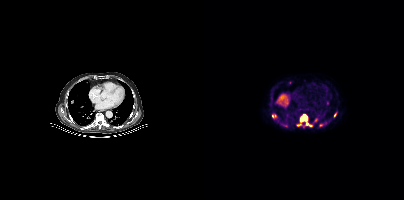
Left: CT. Right: PSMA PET, same axial level, 18F tracer. Acquired on Siemens Biograph mCT Flow 20. Slice position z = -559 mm. PET matrix 200×200, 4.1 mm in-plane voxel size.
Coordinates are pixels of the whole 404×200 image, on the PET (right) panel. PSMA-avid tumor lesion bounding boxes (partial; 1 more focus not listed):
| # | x0 | y0 | x1 | y1 |
|---|---|---|---|---|
| 1 | 297 | 114 | 312 | 126 |
| 2 | 272 | 114 | 276 | 118 |
| 3 | 283 | 125 | 287 | 126 |
Small PSMA-avid foci (2 to 4 PET voxels across) near (center x, center y): (320, 125); (316, 120); (335, 114).